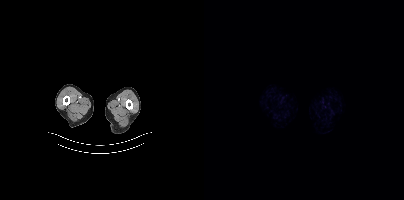
- Two-panel axial: CT | PSMA PET, 18F tracer
- acquired on Siemens Biograph mCT Flow 20
- slice 9 of 421
Findings: No tumor lesions annotated on this slice.